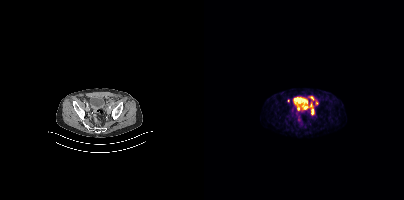
Findings: Coordinates are pixels of the whole 404×200 image, on the PET (right) panel. (showing 4 of 5 foci) PSMA-avid tumor lesion bounding box (x1, y1, x2, y2): x1=304 y1=106 x2=314 y2=114. Small PSMA-avid foci (2 to 4 PET voxels across) near (center x, center y): (298, 108) | (311, 97) | (316, 103).
- Two-panel axial: CT | PSMA PET, 68Ga tracer
- acquired on Siemens Biograph mCT Flow 20
- PET matrix 200×200, 4.1 mm in-plane voxel size